- Paired axial CT (left) and PSMA PET (right), 18F tracer
- slice 224 of 263
- PET matrix 256×256, 2.7 mm in-plane voxel size
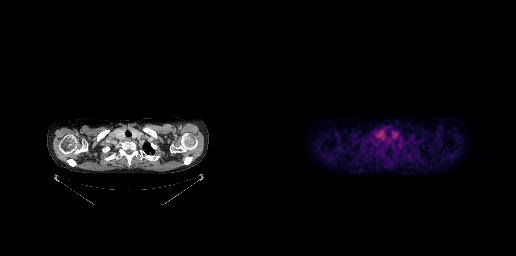
Findings: This slice has no annotated PSMA-avid lesion.